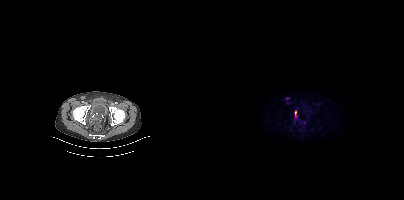
Coordinates are pixels of the whole 404×200 image, on the PET (right) panel. PSMA-avid tumor lesion bounding box (x0, y0)-(x1, y1): (295, 111)-(296, 116). Small PSMA-avid foci (2 to 4 PET voxels across) near (center x, center y): (287, 98); (304, 122). Left: CT. Right: PSMA PET, same axial level, 18F tracer. PET matrix 200×200, 4.1 mm in-plane voxel size.